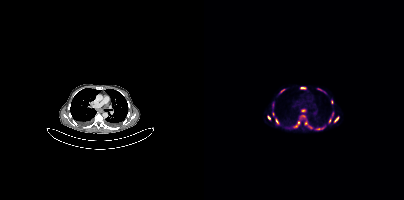
{"modality":"PSMA PET/CT","view":"axial","tracer":"68Ga-PSMA","image_size":[404,200],"boxes_on":"pet_panel","coord_format":"x0,y0,x1,y1","partial":true,"lesion_bboxes":[[307,124,312,129],[334,117,338,121],[295,122,299,127],[280,89,284,92],[301,115,305,117],[301,87,305,88],[276,119,278,123]],"small_foci_centers":[[302,110],[332,101],[269,117],[319,89],[273,114],[329,120]]}